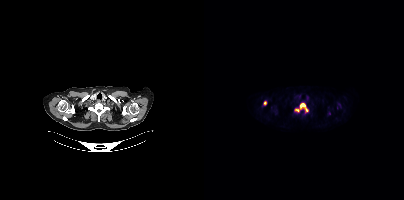
Technique: Paired axial CT (left) and PSMA PET (right), 18F tracer.
Findings: Coordinates are pixels of the whole 404×200 image, on the PET (right) panel. PSMA-avid tumor lesion bounding boxes (x0, y0)-(x1, y1): (295, 103)-(308, 112); (263, 101)-(266, 105).